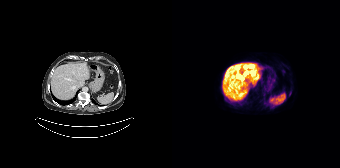
Left: CT. Right: PSMA PET, same axial level, [18F]PSMA-1007 tracer. Slice position z = -926 mm.
Coordinates are pixels of the whole 340×168 image, on the PET (right) panel. PSMA-avid tumor lesion bounding boxes (partial; 2 more foci not listed):
| # | x0 | y0 | x1 | y1 |
|---|---|---|---|---|
| 1 | 251 | 71 | 254 | 75 |
Small PSMA-avid foci (2 to 4 PET voxels across) near (center x, center y): (238, 76); (245, 67).